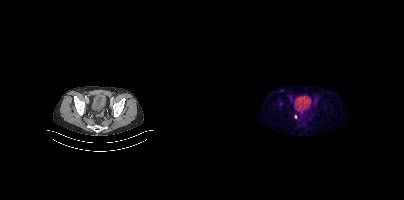
Coordinates are pixels of the whole 404×200 image, on the PET (right) panel. Small PSMA-avid focus (2 to 4 PET voxels across) near (center x, center y): (295, 116).